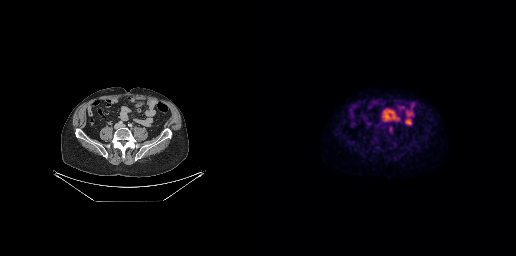
Left: CT. Right: PSMA PET, same axial level, [18F]PSMA-1007 tracer. Acquired on GE Discovery 690. PET matrix 256×256, 2.7 mm in-plane voxel size. Coordinates are pixels of the whole 516×256 image, on the PET (right) panel. PSMA-avid tumor lesion bounding box (x0,y0,x1,y1): [388,125,392,133].